modality: PSMA PET/CT | tracer: 68Ga-PSMA | view: axial
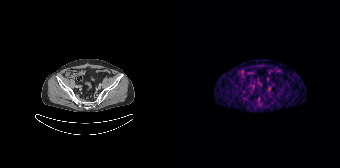
This slice has no annotated PSMA-avid lesion.